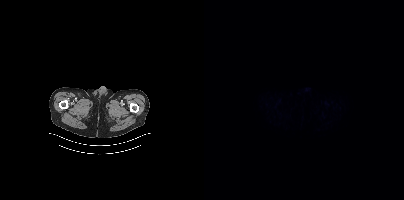
{"modality":"PSMA PET/CT","view":"axial","tracer":"[18F]PSMA-1007","image_size":[404,200],"boxes_on":"pet_panel","coord_format":"x0,y0,x1,y1","psma_avid_lesions":false}